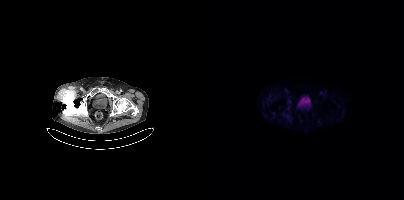
- Left: CT. Right: PSMA PET, same axial level, 18F-PSMA tracer
- acquired on Siemens Biograph mCT Flow 20
Findings: No tumor lesions annotated on this slice.